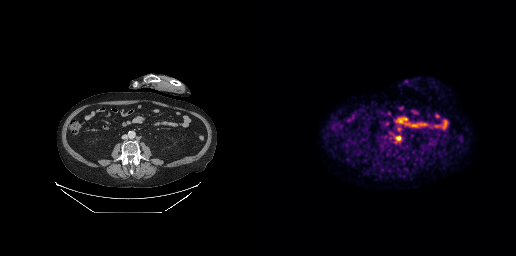
{"modality":"PSMA PET/CT","view":"axial","tracer":"[18F]PSMA-1007","image_size":[516,256],"boxes_on":"pet_panel","coord_format":"x0,y0,x1,y1","lesion_bboxes":[[396,136,400,139]]}